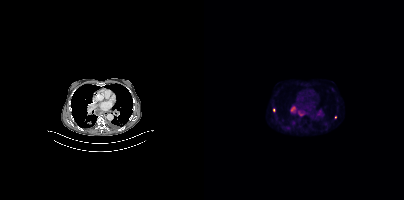
{"modality":"PSMA PET/CT","view":"axial","tracer":"18F","image_size":[404,200],"boxes_on":"pet_panel","coord_format":"x0,y0,x1,y1","lesion_bboxes":[[298,110,305,116],[290,106,296,112],[317,110,320,114]],"small_foci_centers":[[294,122],[288,127],[273,110],[335,117]]}